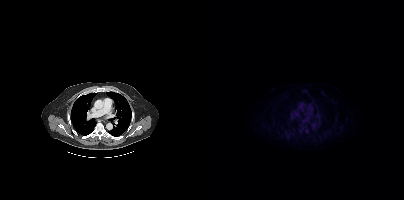
Negative for PSMA-avid disease on this slice.